Two-panel axial: CT | PSMA PET, [18F]PSMA-1007 tracer. Slice position z = -918 mm.
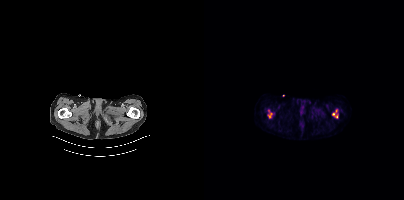
Coordinates are pixels of the whole 404×200 image, on the PET (right) panel. PSMA-avid tumor lesion bounding boxes:
| # | x0 | y0 | x1 | y1 |
|---|---|---|---|---|
| 1 | 332 | 109 | 338 | 117 |
| 2 | 268 | 110 | 272 | 118 |